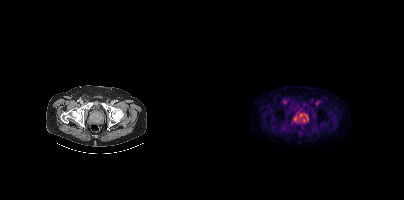
Coordinates are pixels of the whole 404×200 image, on the PET (right) panel. PSMA-avid tumor lesion bounding box (x0,y0,x1,y1): [299,112,308,121]. Small PSMA-avid focus (2 to 4 PET voxels across) near (center x, center y): (295, 117).
modality: PSMA PET/CT | tracer: 18F-PSMA | view: axial | PET matrix: 200×200